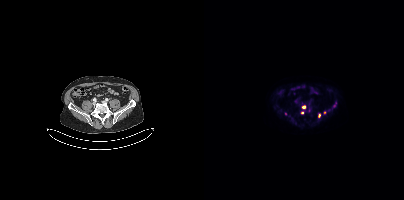
Two-panel axial: CT | PSMA PET, [18F]PSMA-1007 tracer. Acquired on Siemens Biograph mCT Flow 20.
Coordinates are pixels of the whole 404×200 image, on the PET (right) panel. PSMA-avid tumor lesion bounding boxes (partial; 1 more focus not listed):
| # | x0 | y0 | x1 | y1 |
|---|---|---|---|---|
| 1 | 294 | 99 | 298 | 103 |
Small PSMA-avid foci (2 to 4 PET voxels across) near (center x, center y): (303, 106); (325, 112); (335, 104); (292, 120); (329, 110); (302, 112); (319, 115); (285, 113).